Two-panel axial: CT | PSMA PET, 18F tracer. Slice position z = -1123 mm. PET matrix 200×200, 4.1 mm in-plane voxel size.
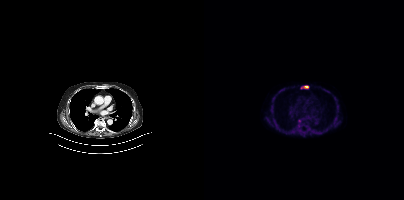
Coordinates are pixels of the whole 404×200 image, on the PET (right) panel. PSMA-avid tumor lesion bounding boxes:
| # | x0 | y0 | x1 | y1 |
|---|---|---|---|---|
| 1 | 307 | 126 | 310 | 130 |
| 2 | 304 | 86 | 308 | 88 |
Small PSMA-avid foci (2 to 4 PET voxels across) near (center x, center y): (299, 120); (298, 125).